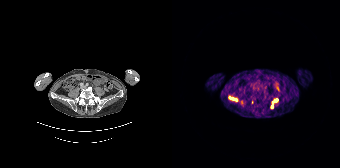
Coordinates are pixels of the whole 340×168 image, on the PET (right) panel. PSMA-avid tumor lesion bounding boxes (partial; 1 more focus not listed):
| # | x0 | y0 | x1 | y1 |
|---|---|---|---|---|
| 1 | 229 | 96 | 237 | 101 |
Small PSMA-avid foci (2 to 4 PET voxels across) near (center x, center y): (275, 100); (272, 106); (272, 102).
Paired axial CT (left) and PSMA PET (right), 68Ga tracer. Slice 57 of 165. PET matrix 168×168, 4.1 mm in-plane voxel size.